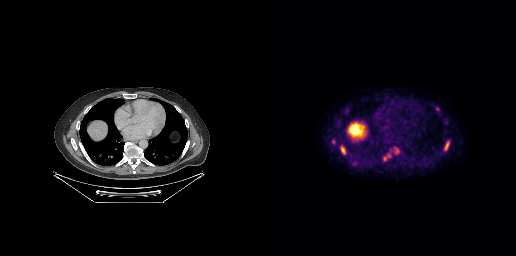
Coordinates are pixels of the whole 516×256 image, on the PET (right) panel. PSMA-avid tumor lesion bounding boxes (partial; 1 more focus not listed):
| # | x0 | y0 | x1 | y1 |
|---|---|---|---|---|
| 1 | 444 | 140 | 449 | 151 |
| 2 | 340 | 146 | 345 | 154 |
| 3 | 435 | 107 | 439 | 111 |
Small PSMA-avid foci (2 to 4 PET voxels across) near (center x, center y): (333, 141); (346, 110).
Paired axial CT (left) and PSMA PET (right), [18F]PSMA-1007 tracer. Slice 206 of 299. PET matrix 256×256, 2.7 mm in-plane voxel size.